An anonymization step blacked out a rectangle over the head in this scan. Two-panel axial: CT | PSMA PET, [18F]PSMA-1007 tracer. Acquired on Siemens Biograph mCT Flow 20.
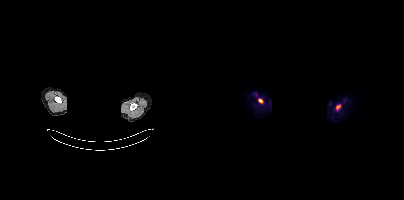
Coordinates are pixels of the whole 404×200 image, on the PET (right) panel. PSMA-avid tumor lesion bounding boxes (x0,y0,x1,y1): [336,105,340,110], [258,99,262,102].